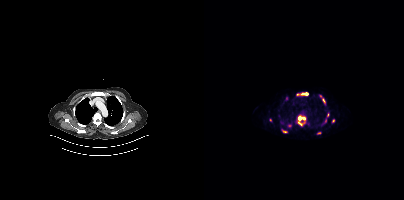
Technique: Paired axial CT (left) and PSMA PET (right), 68Ga-PSMA tracer. PET matrix 200×200, 4.1 mm in-plane voxel size.
Findings: Coordinates are pixels of the whole 404×200 image, on the PET (right) panel. (showing 10 of 12 foci) PSMA-avid tumor lesion bounding boxes (x0, y0)-(x1, y1): (297, 117)-(309, 125) | (297, 92)-(307, 95) | (320, 95)-(324, 101). Small PSMA-avid foci (2 to 4 PET voxels across) near (center x, center y): (328, 114) | (318, 133) | (284, 131) | (325, 120) | (333, 121) | (289, 125) | (281, 122).